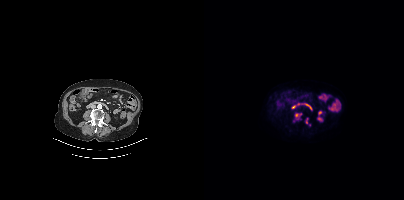
Coordinates are pixels of the whole 404×200 image, on the PET (right) panel. (showing 2 of 3 foci) PSMA-avid tumor lesion bounding boxes (x1, y1, x2, y2): x1=295 y1=113 x2=301 y2=119 | x1=306 y1=118 x2=307 y2=123.